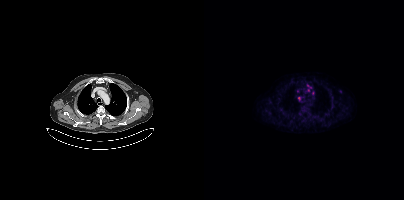
Coordinates are pixels of the whole 404×200 image, on the PET (right) panel. PSMA-avid tumor lesion bounding box (x0,y0,x1,y1): [307,84,311,91]. Small PSMA-avid focus (2 to 4 PET voxels across) near (center x, center y): (298, 97).